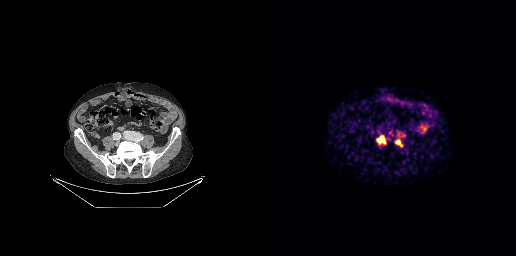
- Left: CT. Right: PSMA PET, same axial level, 68Ga tracer
- acquired on GE Discovery 690
- slice position z = -704 mm
- PET matrix 256×256, 2.7 mm in-plane voxel size
Findings: Coordinates are pixels of the whole 516×256 image, on the PET (right) panel. PSMA-avid tumor lesion bounding boxes (x0,y0,x1,y1): [377,136,384,145]; [400,132,405,137]; [396,141,401,146].